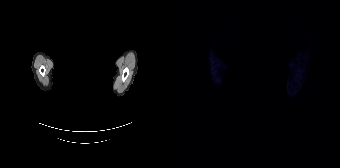
Technique: Left: CT. Right: PSMA PET, same axial level, 18F tracer. PET matrix 168×168, 4.1 mm in-plane voxel size.
Note: Any black rectangle over the head is a privacy mask, not anatomy.
Findings: No PSMA-avid tumor lesions on this slice.